Technique: Two-panel axial: CT | PSMA PET, 18F tracer. acquired on Siemens Biograph mCT Flow 20. PET matrix 200×200, 4.1 mm in-plane voxel size.
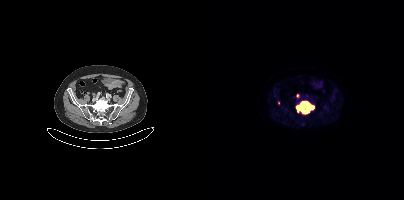
Findings: Coordinates are pixels of the whole 404×200 image, on the PET (right) panel. PSMA-avid tumor lesion bounding box (x1, y1, x2, y2): x1=296 y1=101 x2=314 y2=113.